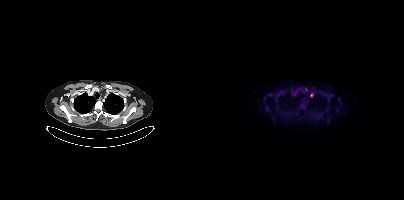
- Paired axial CT (left) and PSMA PET (right), [18F]PSMA-1007 tracer
- acquired on Siemens Biograph mCT Flow 20
- slice 343 of 431
- PET matrix 200×200, 4.1 mm in-plane voxel size
Findings: Coordinates are pixels of the whole 404×200 image, on the PET (right) panel. (showing 1 of 3 foci) Small PSMA-avid focus (2 to 4 PET voxels across) near (center x, center y): (311, 95).